redaction: head region blanked (face removed) | modality: PSMA PET/CT | tracer: [18F]PSMA-1007 | view: axial | PET matrix: 200×200
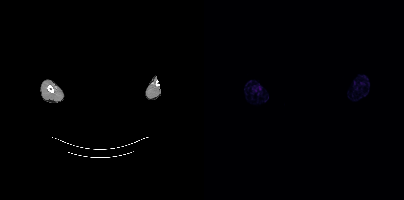
Negative for PSMA-avid disease on this slice.